Two-panel axial: CT | PSMA PET, 18F-PSMA tracer. PET matrix 200×200, 4.1 mm in-plane voxel size.
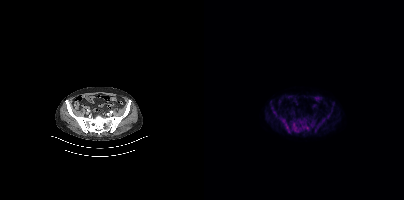
Coordinates are pixels of the whole 404×200 image, on the PET (right) panel. (showing 6 of 8 foci) PSMA-avid tumor lesion bounding boxes (x0, y0)-(x1, y1): (292, 120)-(309, 132) / (280, 118)-(290, 132) / (316, 118)-(325, 131) / (311, 120)-(314, 127) / (273, 111)-(276, 116). Small PSMA-avid focus (2 to 4 PET voxels across) near (center x, center y): (328, 115).